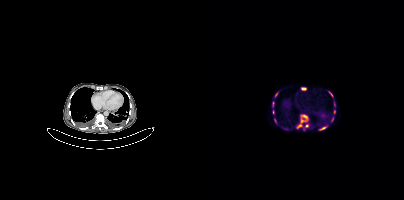
Coordinates are pixels of the whole 404×200 image, on the PET (right) panel. (showing 12 of 14 foci) PSMA-avid tumor lesion bounding boxes (x1, y1, x2, y2): x1=301 y1=115 x2=307 y2=122; x1=319 y1=127 x2=326 y2=130; x1=329 y1=91 x2=332 y2=96; x1=297 y1=124 x2=301 y2=127. Small PSMA-avid foci (2 to 4 PET voxels across) near (center x, center y): (303, 88); (276, 94); (272, 104); (307, 125); (273, 111); (334, 110); (332, 119); (274, 120). Two-panel axial: CT | PSMA PET, [68Ga]Ga-PSMA-11 tracer. Slice position z = -739 mm.